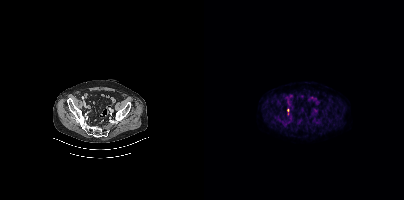
Coordinates are pixels of the whole 404×200 image, on the PET (right) panel. (showing 1 of 2 foci) Small PSMA-avid focus (2 to 4 PET voxels across) near (center x, center y): (287, 114).